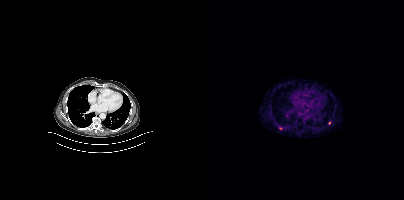
Only PSMA-avid lesion pieces thinner than 2 PET voxels on this slice (not listed). Two-panel axial: CT | PSMA PET, 68Ga-PSMA tracer. Acquired on Siemens Biograph mCT Flow 20. Slice position z = -1070 mm.